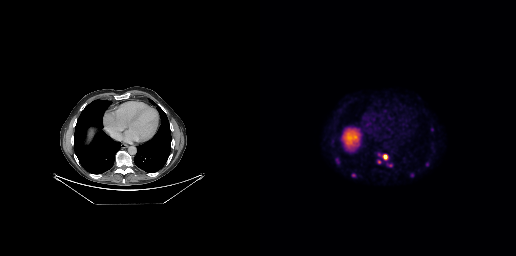
{"modality":"PSMA PET/CT","view":"axial","tracer":"[18F]PSMA-1007","image_size":[516,256],"boxes_on":"pet_panel","coord_format":"x0,y0,x1,y1","lesion_bboxes":[[382,154,387,159],[351,173,355,177],[426,162,429,166]],"small_foci_centers":[[379,162],[390,165],[412,175]]}